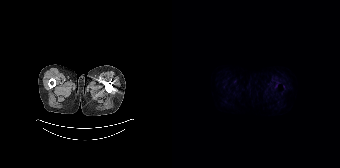
This slice has no annotated PSMA-avid lesion.